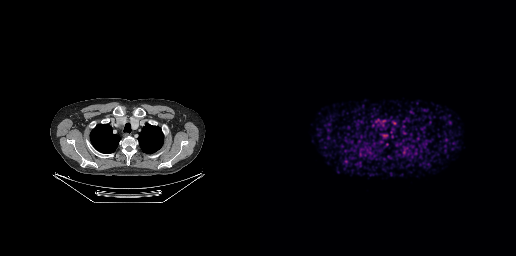
Two-panel axial: CT | PSMA PET, 68Ga tracer. Acquired on GE Discovery 690. No PSMA-avid tumor lesions on this slice.